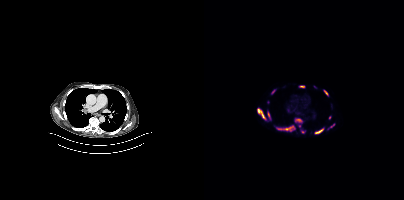
Coordinates are pixels of the whole 404×200 image, on the PET (right) panel. (showing 11 of 12 foci) PSMA-avid tumor lesion bounding boxes (x0,y0,x1,y1): [277,126,294,131] [257,108,265,119] [315,128,323,133] [295,119,301,121] [324,90,328,95] [299,85,304,87] [267,111,269,116] [271,90,275,93] [330,124,334,127]. Small PSMA-avid foci (2 to 4 PET voxels across) near (center x, center y): (329, 117) (302, 131).
modality: PSMA PET/CT | tracer: 18F-PSMA | view: axial